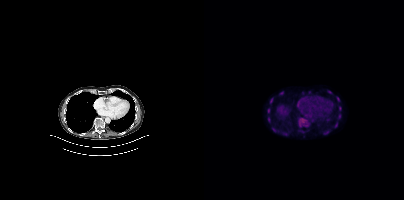
Left: CT. Right: PSMA PET, same axial level, 18F tracer. Coordinates are pixels of the whole 404×200 image, on the PET (right) panel. PSMA-avid tumor lesion bounding boxes (x0,y0,x1,y1): [267,108,270,113]; [339,106,341,110]; [338,114,340,118]; [270,98,272,103]. Small PSMA-avid focus (2 to 4 PET voxels across) near (center x, center y): (338, 99).